modality: PSMA PET/CT | tracer: 18F | view: axial
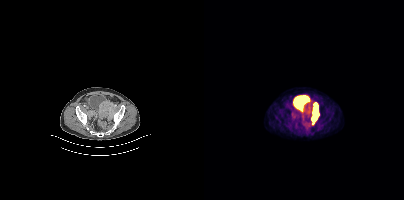
Coordinates are pixels of the whole 404×200 image, on the PET (right) panel. PSMA-avid tumor lesion bounding boxes (x0,y0,x1,y1): [312,103,318,124] [305,109,310,115].